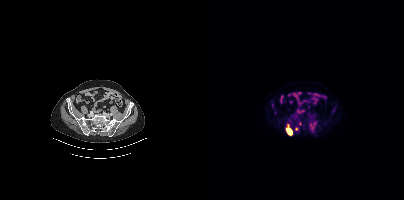
Left: CT. Right: PSMA PET, same axial level, 18F tracer. Acquired on Siemens Biograph mCT Flow 20. Slice position z = -1406 mm.
Coordinates are pixels of the whole 404×200 image, on the PET (right) panel. PSMA-avid tumor lesion bounding boxes:
| # | x0 | y0 | x1 | y1 |
|---|---|---|---|---|
| 1 | 286 | 125 | 292 | 135 |
Small PSMA-avid focus (2 to 4 PET voxels across) near (center x, center y): (296, 128).